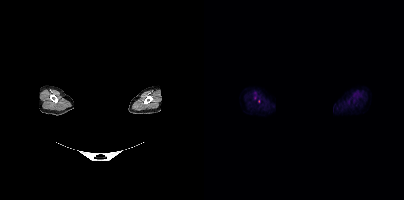
{"modality":"PSMA PET/CT","view":"axial","tracer":"18F-PSMA","image_size":[404,200],"boxes_on":"pet_panel","coord_format":"x0,y0,x1,y1","redaction":"head region blanked (face removed)","partial":true,"lesion_bboxes":[]}